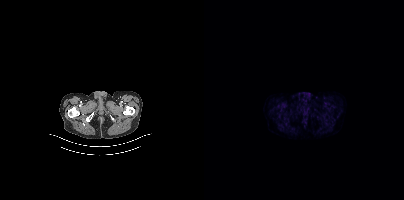
No PSMA-avid tumor lesions on this slice.